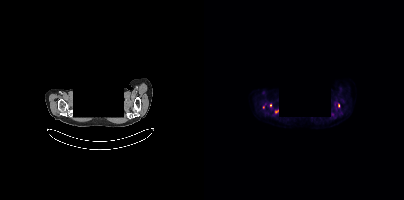
Coordinates are pixels of the whole 404×200 image, on the PET (right) panel. PSMA-avid tumor lesion bounding boxes:
| # | x0 | y0 | x1 | y1 |
|---|---|---|---|---|
| 1 | 275 | 109 | 278 | 113 |
Small PSMA-avid foci (2 to 4 PET voxels across) near (center x, center y): (270, 105); (338, 105); (263, 107).
Left: CT. Right: PSMA PET, same axial level, [18F]PSMA-1007 tracer. Acquired on Siemens Biograph mCT Flow 20. Slice position z = -896 mm. Face de-identified by blanking a block of the head.